Paired axial CT (left) and PSMA PET (right), [18F]PSMA-1007 tracer. Slice position z = -647 mm. PET matrix 256×256, 2.7 mm in-plane voxel size.
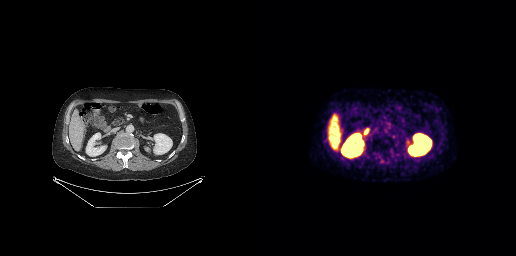
Negative for PSMA-avid disease on this slice.